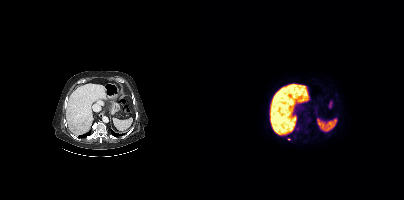
Only PSMA-avid lesion pieces thinner than 2 PET voxels on this slice (not listed). Paired axial CT (left) and PSMA PET (right), 18F-PSMA tracer. Acquired on Siemens Biograph mCT Flow 20. Slice 234 of 389.